Left: CT. Right: PSMA PET, same axial level, [18F]PSMA-1007 tracer.
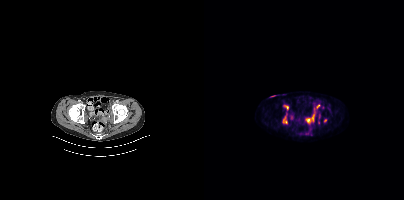
Coordinates are pixels of the whole 404×200 image, on the PET (right) panel. (showing 5 of 6 foci) PSMA-avid tumor lesion bounding boxes (x0, y0)-(x1, y1): (282, 113)-(287, 124); (283, 104)-(288, 110). Small PSMA-avid foci (2 to 4 PET voxels across) near (center x, center y): (308, 120); (318, 106); (312, 118).